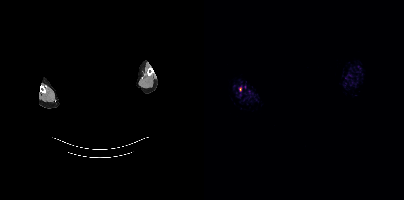
{"image_size":[404,200],"boxes_on":"pet_panel","coord_format":"x0,y0,x1,y1","psma_avid_lesions":false,"modality":"PSMA PET/CT","view":"axial","tracer":"18F","deidentification":"head region blanked (face removed)"}